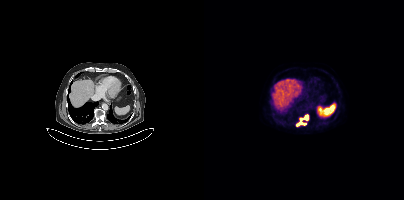
Two-panel axial: CT | PSMA PET, [18F]PSMA-1007 tracer. PET matrix 200×200, 4.1 mm in-plane voxel size. Coordinates are pixels of the whole 404×200 image, on the PET (right) panel. PSMA-avid tumor lesion bounding boxes (x1, y1, x2, y2): x1=304 y1=115 x2=308 y2=120; x1=297 y1=122 x2=305 y2=125. Small PSMA-avid focus (2 to 4 PET voxels across) near (center x, center y): (301, 118).